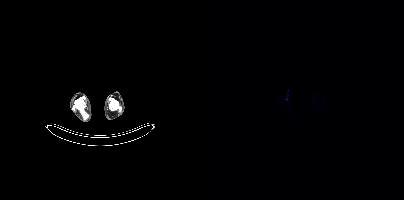
Two-panel axial: CT | PSMA PET, 18F tracer. Acquired on Siemens Biograph mCT Flow 20. PET matrix 200×200, 4.1 mm in-plane voxel size. Only PSMA-avid lesion pieces thinner than 2 PET voxels on this slice (not listed).